deidentification: rectangular block over head set to black | modality: PSMA PET/CT | tracer: 18F-PSMA | view: axial
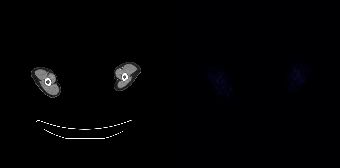
Negative for PSMA-avid disease on this slice.